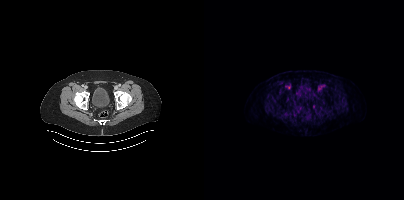
Findings: Negative for PSMA-avid disease on this slice.
- Paired axial CT (left) and PSMA PET (right), 18F tracer
- acquired on Siemens Biograph mCT Flow 20
- slice 89 of 442